modality: PSMA PET/CT | tracer: 18F-PSMA | view: axial
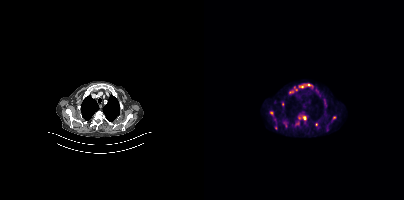
Coordinates are pixels of the whole 404×200 image, on the PET (right) panel. (showing 9 of 10 foci) PSMA-avid tumor lesion bounding boxes (x0, y0)-(x1, y1): (289, 83)-(312, 93); (298, 114)-(306, 123); (295, 121)-(299, 125); (323, 98)-(326, 103). Small PSMA-avid foci (2 to 4 PET voxels across) near (center x, center y): (271, 112); (276, 127); (316, 125); (282, 104); (334, 117).